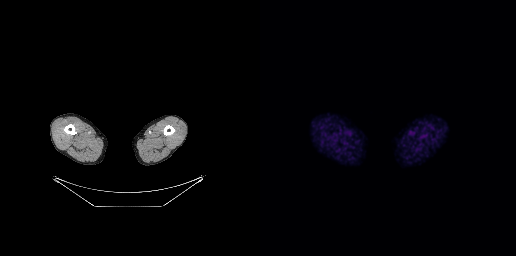
modality: PSMA PET/CT | tracer: 18F | view: axial | PET matrix: 256×256
Negative for PSMA-avid disease on this slice.